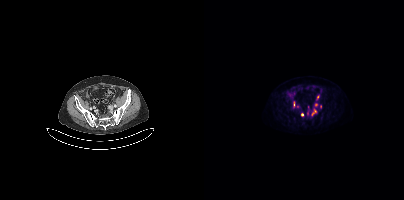
Findings: Coordinates are pixels of the whole 404×200 image, on the PET (right) panel. (showing 7 of 8 foci) PSMA-avid tumor lesion bounding box (x0, y0)-(x1, y1): (293, 101)-(295, 107). Small PSMA-avid foci (2 to 4 PET voxels across) near (center x, center y): (312, 113) | (302, 114) | (314, 109) | (316, 104) | (320, 106) | (307, 113).
- Two-panel axial: CT | PSMA PET, [18F]PSMA-1007 tracer
- acquired on Siemens Biograph mCT Flow 20
- slice position z = -16 mm
- PET matrix 200×200, 4.1 mm in-plane voxel size